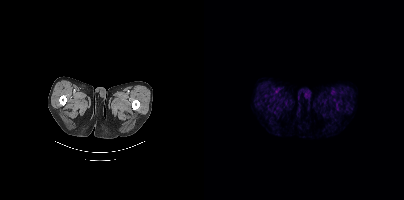
No PSMA-avid tumor lesions on this slice.